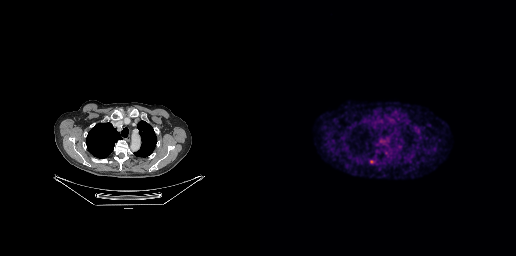
Technique: Paired axial CT (left) and PSMA PET (right), 18F-PSMA tracer. acquired on GE Discovery 690. PET matrix 256×256, 2.7 mm in-plane voxel size.
Findings: Coordinates are pixels of the whole 516×256 image, on the PET (right) panel. Small PSMA-avid focus (2 to 4 PET voxels across) near (center x, center y): (371, 161).